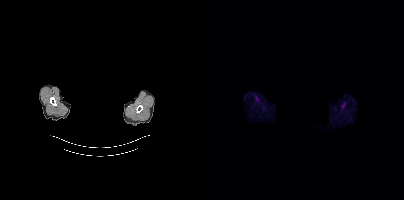
{"modality":"PSMA PET/CT","view":"axial","tracer":"18F","image_size":[404,200],"boxes_on":"pet_panel","coord_format":"x0,y0,x1,y1","deidentification":"face masked with black rectangle","psma_avid_lesions":false}